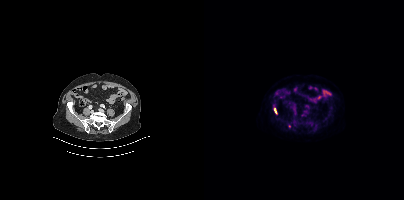
Coordinates are pixels of the whole 404×200 image, on the PET (right) panel. PSMA-avid tumor lesion bounding boxes (partial; 1 more focus not listed):
| # | x0 | y0 | x1 | y1 |
|---|---|---|---|---|
| 1 | 274 | 109 | 276 | 113 |
Paired axial CT (left) and PSMA PET (right), 18F tracer.